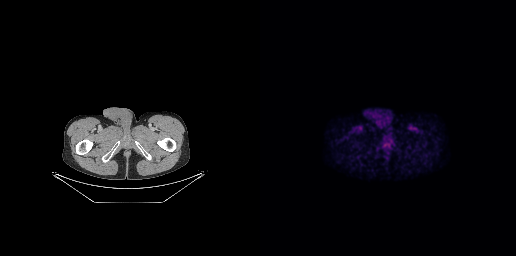
Left: CT. Right: PSMA PET, same axial level, 18F tracer. PET matrix 256×256, 2.7 mm in-plane voxel size. Negative for PSMA-avid disease on this slice.